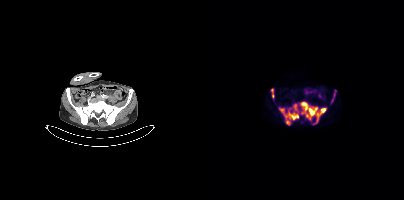
Coordinates are pixels of the whole 404×200 image, on the PET (right) panel. PSMA-avid tumor lesion bounding boxes (x1, y1, x2, y2): x1=300 y1=102 x2=326 y2=123 / x1=278 y1=106 x2=298 y2=124 / x1=271 y1=89 x2=274 y2=99 / x1=331 y1=90 x2=336 y2=103 / x1=293 y1=104 x2=297 y2=110.
modality: PSMA PET/CT | tracer: 18F-PSMA | view: axial